Paired axial CT (left) and PSMA PET (right), 18F-PSMA tracer.
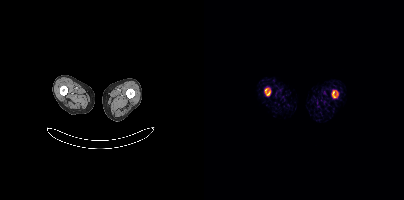
Coordinates are pixels of the whole 404×200 image, on the PET (right) panel. PSMA-avid tumor lesion bounding boxes (x0,y0,x1,y1): [332,90,338,97] [264,88,270,95].